modality: PSMA PET/CT | tracer: [68Ga]Ga-PSMA-11 | view: axial
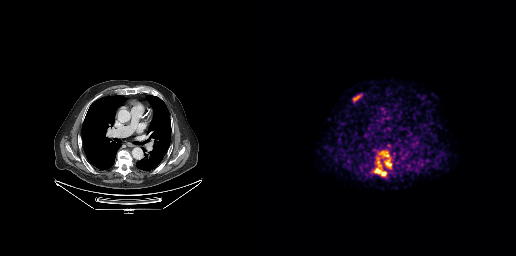
Coordinates are pixels of the whole 516×256 image, on the PET (right) panel. PSMA-avid tumor lesion bounding boxes (x0,y0,x1,y1): [379,151,391,168]; [373,157,386,176]; [353,96,359,100].